Left: CT. Right: PSMA PET, same axial level, 18F tracer. Slice 107 of 263.
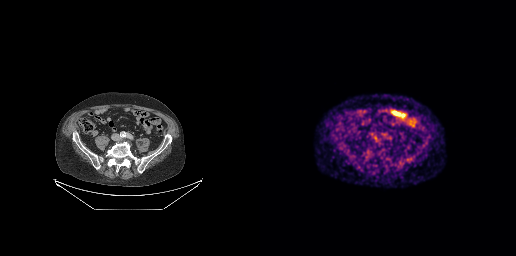
No PSMA-avid tumor lesions on this slice.